- Paired axial CT (left) and PSMA PET (right), 18F-PSMA tracer
- acquired on Siemens Biograph mCT Flow 20
- slice 132 of 433
- PET matrix 200×200, 4.1 mm in-plane voxel size
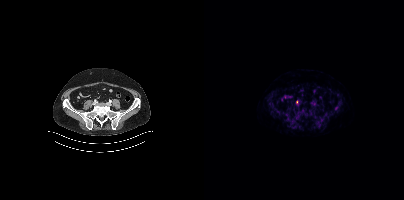
Findings: Coordinates are pixels of the whole 404×200 image, on the PET (right) panel. Small PSMA-avid focus (2 to 4 PET voxels across) near (center x, center y): (296, 102).